modality: PSMA PET/CT | tracer: 68Ga-PSMA | view: axial
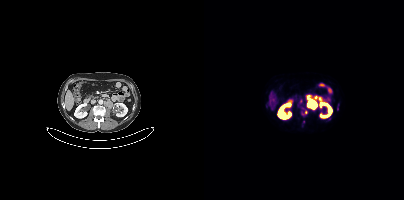
Coordinates are pixels of the whole 404×200 image, on the PET (right) panel. (showing 3 of 5 foci) PSMA-avid tumor lesion bounding boxes (x0,y0,x1,y1): [299,98,302,104]; [337,103,339,107]. Small PSMA-avid focus (2 to 4 PET voxels across) near (center x, center y): (305, 112).